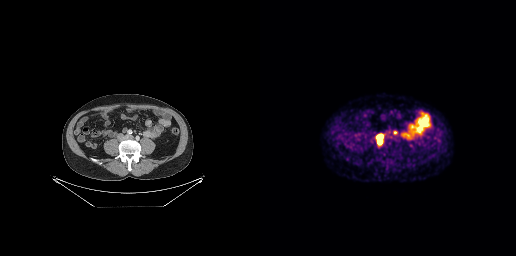
Paired axial CT (left) and PSMA PET (right), 68Ga tracer. PET matrix 256×256, 2.7 mm in-plane voxel size.
Coordinates are pixels of the whole 516×256 image, on the PET (right) panel. PSMA-avid tumor lesion bounding boxes:
| # | x0 | y0 | x1 | y1 |
|---|---|---|---|---|
| 1 | 376 | 133 | 383 | 145 |
| 2 | 393 | 131 | 397 | 134 |